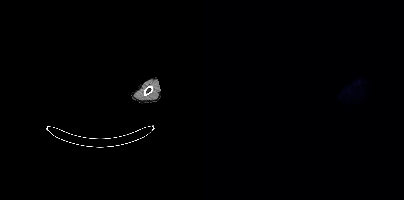
No tumor lesions annotated on this slice. The face region was removed for patient privacy by blanking a rectangle over the head. Paired axial CT (left) and PSMA PET (right), 18F-PSMA tracer. Slice 388 of 409. PET matrix 200×200, 4.1 mm in-plane voxel size.